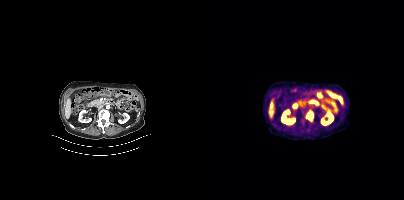
- Two-panel axial: CT | PSMA PET, 18F tracer
- acquired on Siemens Biograph mCT Flow 20
- slice 189 of 397
- PET matrix 200×200, 4.1 mm in-plane voxel size
Findings: Coordinates are pixels of the whole 404×200 image, on the PET (right) panel. PSMA-avid tumor lesion bounding box (x0, y0)-(x1, y1): (307, 111)-(313, 119).